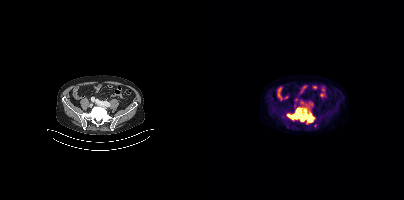
Technique: Left: CT. Right: PSMA PET, same axial level, 18F-PSMA tracer. PET matrix 200×200, 4.1 mm in-plane voxel size.
Findings: Coordinates are pixels of the whole 404×200 image, on the PET (right) panel. (showing 1 of 2 foci) PSMA-avid tumor lesion bounding box (x1, y1, x2, y2): x1=287 y1=108 x2=315 y2=124.